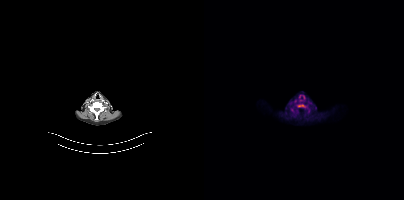
Coordinates are pixels of the whole 404×200 image, on the PET (right) panel. PSMA-avid tumor lesion bounding box (x0, y0)-(x1, y1): (298, 105)-(304, 106).